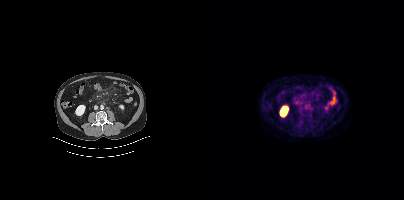
{"modality":"PSMA PET/CT","view":"axial","tracer":"18F-PSMA","image_size":[404,200],"boxes_on":"pet_panel","coord_format":"x0,y0,x1,y1","lesion_bboxes":[],"small_foci_centers":[[312,109]]}